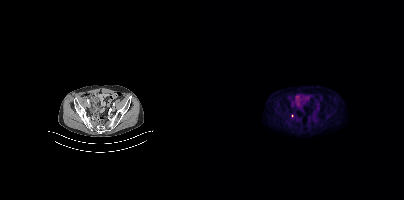
Findings: Coordinates are pixels of the whole 404×200 image, on the PET (right) panel. Small PSMA-avid focus (2 to 4 PET voxels across) near (center x, center y): (292, 115).
- Paired axial CT (left) and PSMA PET (right), 18F tracer